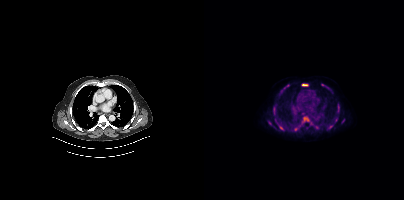
{"image_size":[404,200],"boxes_on":"pet_panel","coord_format":"x0,y0,x1,y1","lesion_bboxes":[[337,103,339,113],[304,117,309,121],[273,106,275,114],[302,84,308,86],[315,125,319,129],[279,125,283,130],[328,125,333,129],[284,84,289,88],[321,84,326,86]],"small_foci_centers":[[336,119],[343,120],[270,123],[295,129]],"modality":"PSMA PET/CT","view":"axial","tracer":"[18F]PSMA-1007"}